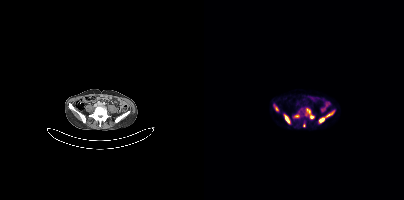
Paired axial CT (left) and PSMA PET (right), 68Ga tracer. Acquired on Siemens Biograph mCT Flow 20. PET matrix 200×200, 4.1 mm in-plane voxel size.
Coordinates are pixels of the whole 404×200 image, on the PET (right) panel. PSMA-avid tumor lesion bounding boxes (partial; 1 more focus not listed):
| # | x0 | y0 | x1 | y1 |
|---|---|---|---|---|
| 1 | 284 | 115 | 289 | 122 |
| 2 | 319 | 118 | 324 | 122 |
| 3 | 295 | 114 | 299 | 117 |
| 4 | 274 | 105 | 278 | 110 |
Small PSMA-avid foci (2 to 4 PET voxels across) near (center x, center y): (308, 110); (311, 116); (328, 115); (303, 125).